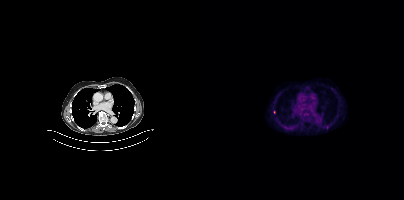
- Two-panel axial: CT | PSMA PET, [18F]PSMA-1007 tracer
- acquired on Siemens Biograph mCT Flow 20
- slice position z = -523 mm
- PET matrix 200×200, 4.1 mm in-plane voxel size
Findings: Coordinates are pixels of the whole 404×200 image, on the PET (right) panel. Small PSMA-avid foci (2 to 4 PET voxels across) near (center x, center y): (327, 127) | (274, 112).